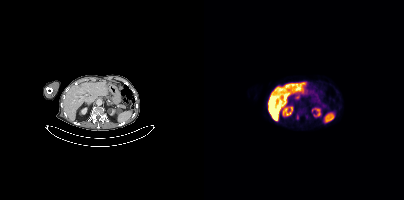
Coordinates are pixels of the whole 404×200 image, on the PET (right) panel. PSMA-avid tumor lesion bounding box (x0, y0)-(x1, y1): (296, 114)-(298, 119).